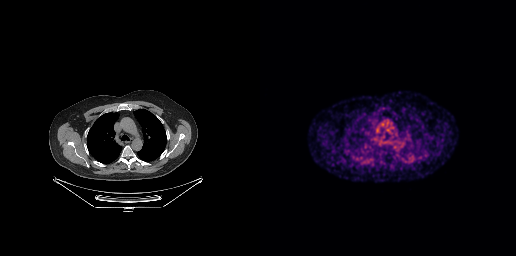
Negative for PSMA-avid disease on this slice.
modality: PSMA PET/CT | tracer: 68Ga-PSMA | view: axial | PET matrix: 256×256